Paired axial CT (left) and PSMA PET (right), 18F tracer. Acquired on Siemens Biograph mCT Flow 20. Slice position z = -1274 mm.
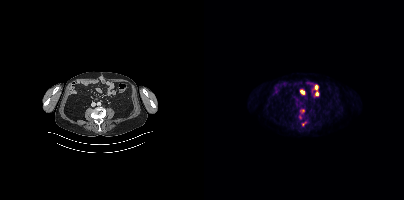
Coordinates are pixels of the whole 404×200 image, on the PET (right) panel. (showing 1 of 2 foci) Small PSMA-avid focus (2 to 4 PET voxels across) near (center x, center y): (302, 124).